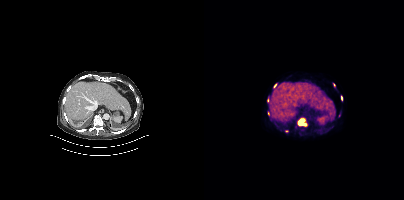
modality: PSMA PET/CT | tracer: 18F | view: axial | PET matrix: 200×200
Coordinates are pixels of the whole 404×200 image, on the PET (right) panel. PSMA-avid tumor lesion bounding boxes (x0,y0,x1,y1): [297,117,307,126]; [341,96,342,100]. Small PSMA-avid foci (2 to 4 PET voxels across) near (center x, center y): (275, 85); (334, 84); (267, 100); (268, 113); (286, 130).